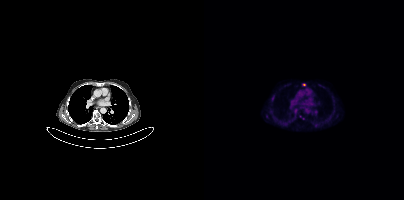
Left: CT. Right: PSMA PET, same axial level, 18F tracer. Acquired on Siemens Biograph mCT Flow 20. Slice 266 of 391. Coordinates are pixels of the whole 404×200 image, on the PET (right) panel. Small PSMA-avid focus (2 to 4 PET voxels across) near (center x, center y): (304, 84).